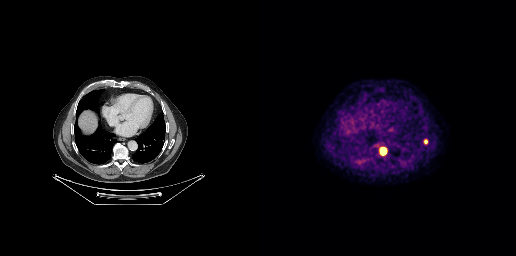
{"modality":"PSMA PET/CT","view":"axial","tracer":"[18F]PSMA-1007","image_size":[516,256],"boxes_on":"pet_panel","coord_format":"x0,y0,x1,y1","lesion_bboxes":[[380,147,386,154],[424,139,427,143]]}